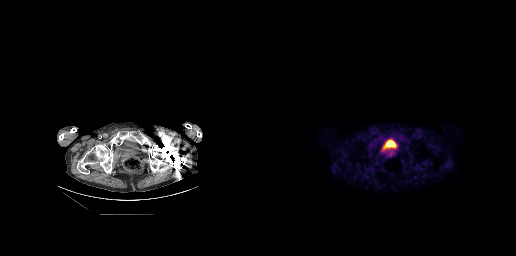
Coordinates are pixels of the whole 516×256 image, on the PET (right) panel. (showing 1 of 2 foci) PSMA-avid tumor lesion bounding box (x0,y0,x1,y1): [389,150,392,155]. Two-panel axial: CT | PSMA PET, 18F-PSMA tracer.